- Left: CT. Right: PSMA PET, same axial level, [18F]PSMA-1007 tracer
- slice position z = -854 mm
- PET matrix 200×200, 4.1 mm in-plane voxel size
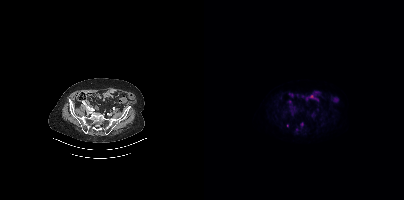
Findings: Coordinates are pixels of the whole 404×200 image, on the PET (right) panel. (showing 1 of 2 foci) Small PSMA-avid focus (2 to 4 PET voxels across) near (center x, center y): (301, 124).